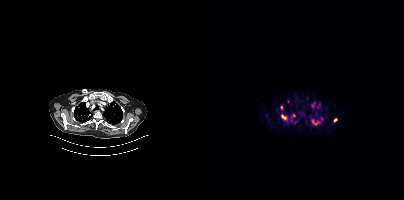
Coordinates are pixels of the whole 404×200 image, on the PET (right) panel. PSMA-avid tumor lesion bounding boxes (partial; 1 more focus not listed):
| # | x0 | y0 | x1 | y1 |
|---|---|---|---|---|
| 1 | 311 | 119 | 320 | 125 |
| 2 | 282 | 115 | 286 | 119 |
| 3 | 317 | 103 | 320 | 108 |
| 4 | 312 | 102 | 315 | 107 |
| 5 | 290 | 118 | 293 | 122 |
Small PSMA-avid foci (2 to 4 PET voxels across) near (center x, center y): (281, 107); (335, 119); (293, 115); (295, 122); (321, 118).
Paired axial CT (left) and PSMA PET (right), 18F tracer. Acquired on Siemens Biograph mCT Flow 20. PET matrix 200×200, 4.1 mm in-plane voxel size.